Technique: Two-panel axial: CT | PSMA PET, 18F tracer. slice position z = 502 mm. PET matrix 200×200, 4.1 mm in-plane voxel size.
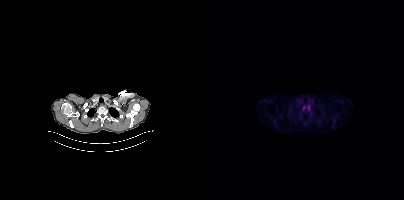
Findings: Only PSMA-avid lesion pieces thinner than 2 PET voxels on this slice (not listed).